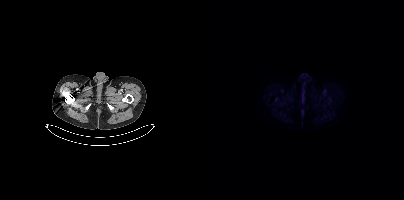
Findings: Negative for PSMA-avid disease on this slice.
Technique: Left: CT. Right: PSMA PET, same axial level, [18F]PSMA-1007 tracer. PET matrix 200×200, 4.1 mm in-plane voxel size.